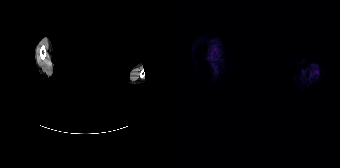
- Two-panel axial: CT | PSMA PET, 68Ga tracer
- acquired on Siemens Biograph 64-4R TruePoint
- slice position z = -40 mm
- the head region is masked for de-identification
Findings: Negative for PSMA-avid disease on this slice.